Left: CT. Right: PSMA PET, same axial level, 18F tracer. Slice 280 of 442.
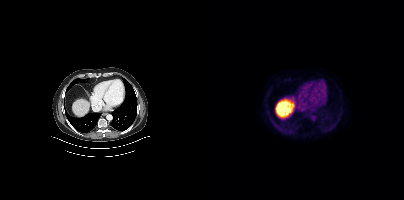
No PSMA-avid tumor lesions on this slice.